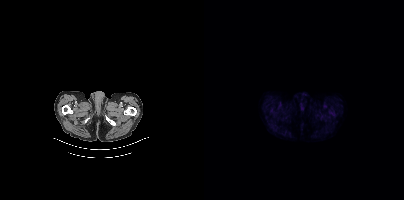
- Two-panel axial: CT | PSMA PET, 18F-PSMA tracer
Findings: No tumor lesions annotated on this slice.